modality: PSMA PET/CT | tracer: 18F | view: axial | PET matrix: 200×200
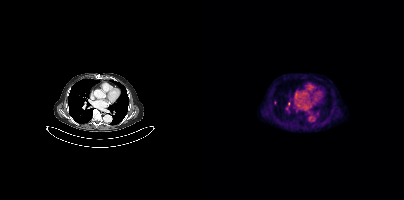
Coordinates are pixels of the whole 404×200 image, on the PET (right) panel. (showing 1 of 2 foci) Small PSMA-avid focus (2 to 4 PET voxels across) near (center x, center y): (274, 102).